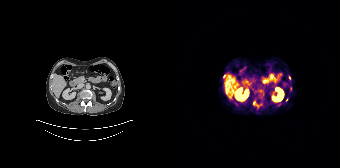
Coordinates are pixels of the whole 340×168 image, on the PET (right) panel. (showing 2 of 5 foci) Small PSMA-avid foci (2 to 4 PET voxels across) near (center x, center y): (224, 76); (289, 77).